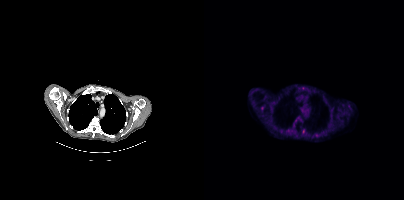
Findings: Only PSMA-avid lesion pieces thinner than 2 PET voxels on this slice (not listed).
- Left: CT. Right: PSMA PET, same axial level, 18F-PSMA tracer
- PET matrix 200×200, 4.1 mm in-plane voxel size